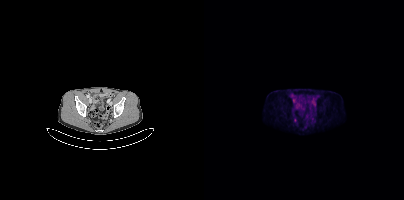
- Paired axial CT (left) and PSMA PET (right), [18F]PSMA-1007 tracer
Findings: Coordinates are pixels of the whole 404×200 image, on the PET (right) panel. Small PSMA-avid focus (2 to 4 PET voxels across) near (center x, center y): (295, 119).